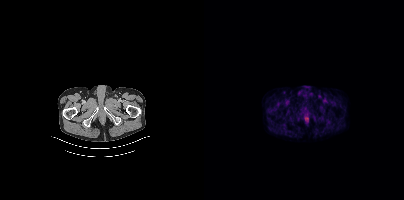
Only PSMA-avid lesion pieces thinner than 2 PET voxels on this slice (not listed).